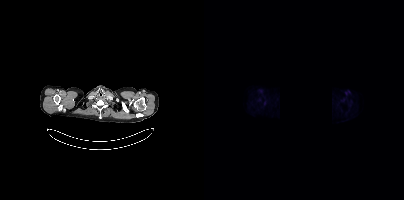
Findings: This slice has no annotated PSMA-avid lesion.
Technique: Paired axial CT (left) and PSMA PET (right), 18F tracer. PET matrix 200×200, 4.1 mm in-plane voxel size.
Note: Some pixels were blanked for anonymization.